Technique: Left: CT. Right: PSMA PET, same axial level, [68Ga]Ga-PSMA-11 tracer. acquired on GE Discovery 690. PET matrix 256×256, 2.7 mm in-plane voxel size.
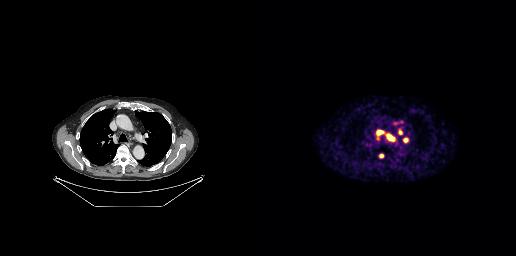
Findings: Coordinates are pixels of the whole 516×256 image, on the PET (right) panel. PSMA-avid tumor lesion bounding boxes (x0,y0,x1,y1): [376,130,383,137], [387,135,394,140], [398,129,402,134], [403,138,408,142]. Small PSMA-avid focus (2 to 4 PET voxels across) near (center x, center y): (381, 156).